Technique: Left: CT. Right: PSMA PET, same axial level, 18F-PSMA tracer. acquired on Siemens Biograph mCT Flow 20. slice 419 of 431.
Note: A rectangle over the head was blacked out to remove identifiable facial features.
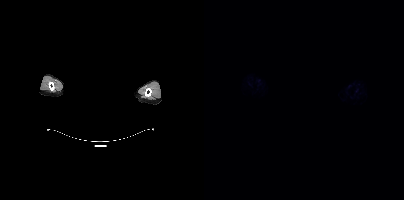
Findings: Negative for PSMA-avid disease on this slice.